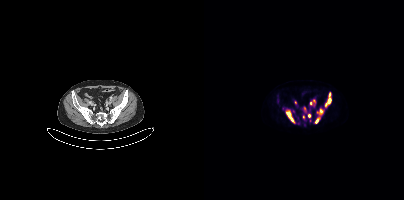
Coordinates are pixels of the whole 404×200 image, on the PET (right) panel. PSMA-avid tumor lesion bounding boxes (partial; 1 more focus not listed):
| # | x0 | y0 | x1 | y1 |
|---|---|---|---|---|
| 1 | 287 | 110 | 295 | 123 |
| 2 | 325 | 92 | 331 | 106 |
| 3 | 317 | 109 | 323 | 114 |
| 4 | 310 | 99 | 315 | 104 |
| 5 | 316 | 117 | 319 | 122 |
| 6 | 303 | 115 | 304 | 119 |
Small PSMA-avid foci (2 to 4 PET voxels across) near (center x, center y): (309, 116); (304, 108); (295, 102).
Left: CT. Right: PSMA PET, same axial level, [18F]PSMA-1007 tracer. Acquired on Siemens Biograph mCT Flow 20. Slice 99 of 407.